Left: CT. Right: PSMA PET, same axial level, 18F tracer. Slice position z = -1064 mm.
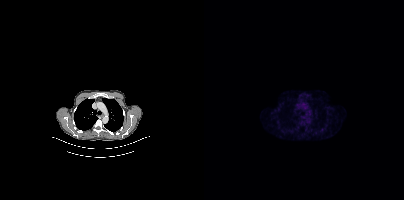
Negative for PSMA-avid disease on this slice.